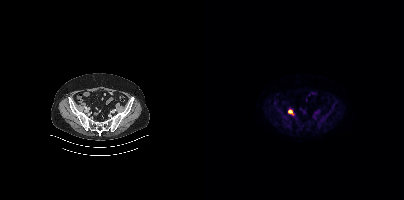
Coordinates are pixels of the whole 404×200 image, on the PET (right) panel. PSMA-avid tumor lesion bounding box (x1, y1, x2, y2): x1=288 y1=109 x2=293 y2=114.